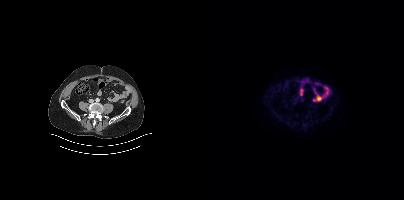
Left: CT. Right: PSMA PET, same axial level, 18F tracer. Acquired on Siemens Biograph mCT Flow 20. PET matrix 200×200, 4.1 mm in-plane voxel size. No tumor lesions annotated on this slice.